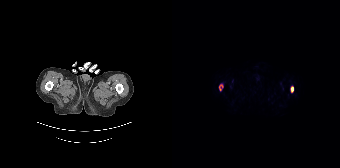
Coordinates are pixels of the whole 340×168 image, on the PET (right) panel. PSMA-avid tumor lesion bounding boxes (x0, y0)-(x1, y1): (219, 84)-(223, 90) | (291, 86)-(293, 92).